modality: PSMA PET/CT | tracer: [18F]PSMA-1007 | view: axial
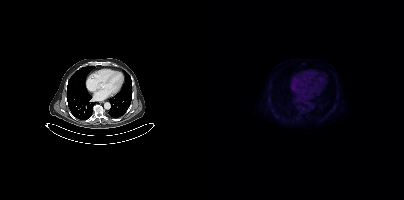
Negative for PSMA-avid disease on this slice.